Technique: Left: CT. Right: PSMA PET, same axial level, [18F]PSMA-1007 tracer.
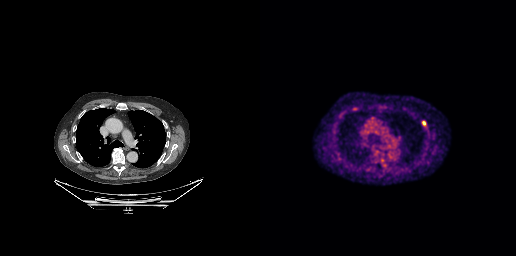
Findings: Coordinates are pixels of the whole 516×256 image, on the PET (right) panel. PSMA-avid tumor lesion bounding box (x0,y0,x1,y1): [422,121,425,125].